modality: PSMA PET/CT | tracer: 68Ga | view: axial | PET matrix: 168×168
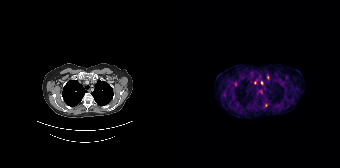
Coordinates are pixels of the whole 340×168 image, on the PET (right) panel. (showing 3 of 5 foci) Small PSMA-avid foci (2 to 4 PET voxels across) near (center x, center y): (236, 84); (261, 82); (265, 105).